Left: CT. Right: PSMA PET, same axial level, [18F]PSMA-1007 tracer. Acquired on Siemens Biograph mCT Flow 20. Slice 338 of 405. A rectangular block over the head has been blanked out for de-identification.
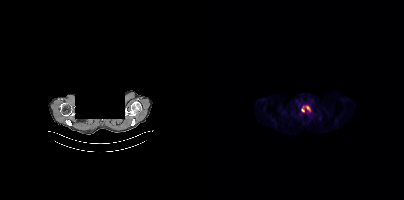
Coordinates are pixels of the whole 404×200 image, on the PET (right) panel. PSMA-avid tumor lesion bounding boxes:
| # | x0 | y0 | x1 | y1 |
|---|---|---|---|---|
| 1 | 301 | 105 | 310 | 111 |